Paired axial CT (left) and PSMA PET (right), [18F]PSMA-1007 tracer. Acquired on Siemens Biograph 64-4R TruePoint. Slice position z = -1526 mm. PET matrix 168×168, 4.1 mm in-plane voxel size.
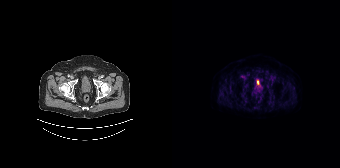
No PSMA-avid tumor lesions on this slice.